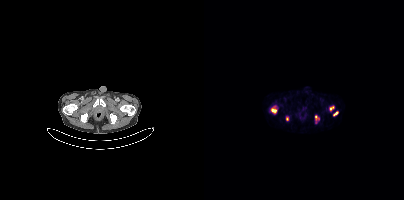
Findings: Coordinates are pixels of the whole 404×200 image, on the PET (right) panel. PSMA-avid tumor lesion bounding boxes (x0,y0,x1,y1): [271,108,275,112]; [315,115,319,119]; [330,106,333,110]; [333,111,338,115]. Small PSMA-avid focus (2 to 4 PET voxels across) near (center x, center y): (287, 118).
Technique: Two-panel axial: CT | PSMA PET, 68Ga tracer. PET matrix 200×200, 4.1 mm in-plane voxel size.